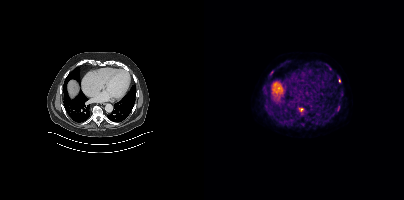
Coordinates are pixels of the whole 404×200 image, on the PET (right) panel. (showing 7 of 8 foci) PSMA-avid tumor lesion bounding boxes (x1, y1, x2, y2): x1=299 y1=107 x2=303 y2=112 | x1=263 y1=88 x2=267 y2=92 | x1=336 y1=106 x2=340 y2=111 | x1=325 y1=64 x2=331 y2=70 | x1=268 y1=72 x2=272 y2=77 | x1=340 y1=92 x2=343 y2=96 | x1=323 y1=120 x2=328 y2=124. Two-panel axial: CT | PSMA PET, [18F]PSMA-1007 tracer.